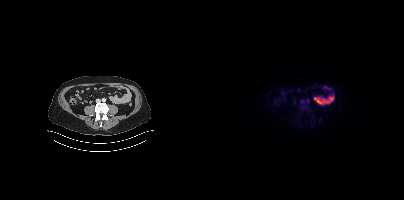
Negative for PSMA-avid disease on this slice.